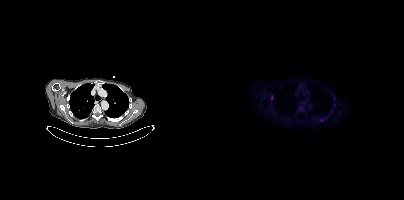
Coordinates are pixels of the whole 404×200 image, on the PET (right) panel. PSMA-avid tumor lesion bounding box (x1, y1, x2, y2): x1=320 y1=117 x2=326 y2=121. Small PSMA-avid focus (2 to 4 PET voxels across) near (center x, center y): (272, 97). Left: CT. Right: PSMA PET, same axial level, [18F]PSMA-1007 tracer. Acquired on Siemens Biograph mCT Flow 20. Slice 313 of 409. PET matrix 200×200, 4.1 mm in-plane voxel size.